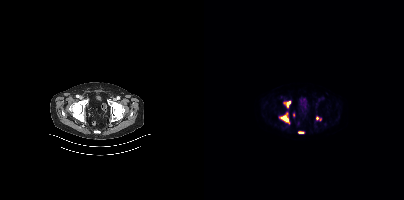
{"image_size":[404,200],"boxes_on":"pet_panel","coord_format":"x0,y0,x1,y1","lesion_bboxes":[[281,113,289,123],[286,101,290,107],[298,132,303,133]],"small_foci_centers":[[317,118],[293,114],[320,119]],"modality":"PSMA PET/CT","view":"axial","tracer":"[18F]PSMA-1007"}